- Left: CT. Right: PSMA PET, same axial level, 18F-PSMA tracer
- slice position z = -668 mm
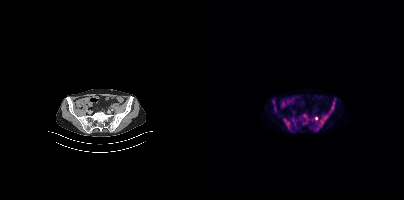
Findings: Coordinates are pixels of the whole 404×200 image, on the PET (right) panel. (showing 5 of 6 foci) PSMA-avid tumor lesion bounding boxes (x0, y0)-(x1, y1): (283, 118)-(290, 129); (319, 115)-(327, 125); (332, 102)-(334, 110); (315, 116)-(318, 120). Small PSMA-avid focus (2 to 4 PET voxels across) near (center x, center y): (274, 109).